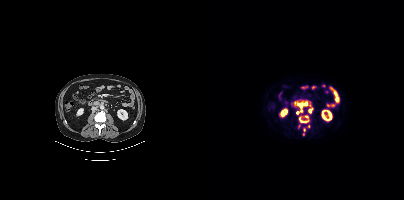
Findings: Coordinates are pixels of the whole 404×200 image, on the PET (right) panel. (showing 6 of 8 foci) PSMA-avid tumor lesion bounding boxes (x0, y0)-(x1, y1): (298, 101)-(310, 112); (299, 115)-(308, 122); (308, 108)-(312, 112). Small PSMA-avid foci (2 to 4 PET voxels across) near (center x, center y): (297, 112); (303, 134); (308, 126).
- Left: CT. Right: PSMA PET, same axial level, [18F]PSMA-1007 tracer
- PET matrix 200×200, 4.1 mm in-plane voxel size